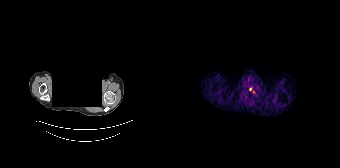
- head region blanked for anonymization (face removed)
- Two-panel axial: CT | PSMA PET, [68Ga]Ga-PSMA-11 tracer
- PET matrix 168×168, 4.1 mm in-plane voxel size
Findings: Only PSMA-avid lesion pieces thinner than 2 PET voxels on this slice (not listed).